Two-panel axial: CT | PSMA PET, [18F]PSMA-1007 tracer. Acquired on Siemens Biograph mCT Flow 20. PET matrix 200×200, 4.1 mm in-plane voxel size.
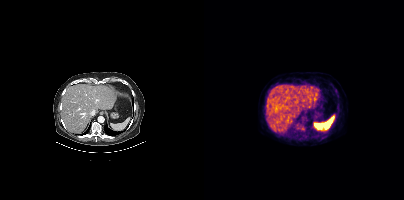
Coordinates are pixels of the whole 404×200 image, on the PET (right) panel. PSMA-avid tumor lesion bounding boxes:
| # | x0 | y0 | x1 | y1 |
|---|---|---|---|---|
| 1 | 301 | 126 | 304 | 130 |